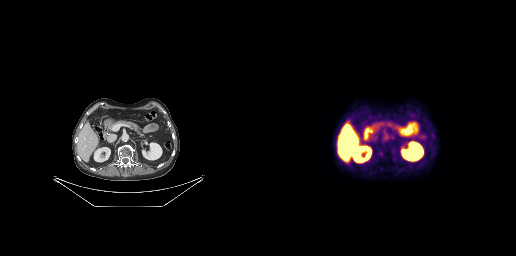
modality: PSMA PET/CT | tracer: 18F-PSMA | view: axial | PET matrix: 256×256
No PSMA-avid tumor lesions on this slice.